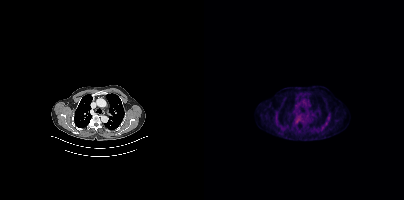
Coordinates are pixels of the whole 404×200 image, on the PET (right) panel. Small PSMA-avid focus (2 to 4 PET voxels across) near (center x, center y): (297, 121).